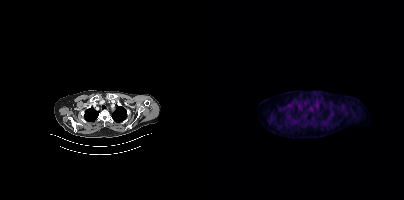
Negative for PSMA-avid disease on this slice. Two-panel axial: CT | PSMA PET, 18F tracer. Acquired on Siemens Biograph mCT Flow 20.